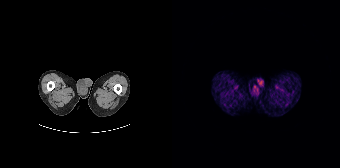
{"modality":"PSMA PET/CT","view":"axial","tracer":"68Ga-PSMA","image_size":[340,168],"boxes_on":"pet_panel","coord_format":"x0,y0,x1,y1","psma_avid_lesions":false}